Paired axial CT (left) and PSMA PET (right), [18F]PSMA-1007 tracer. Slice position z = -1220 mm.
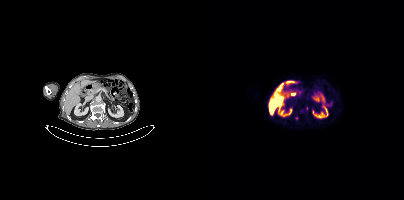
Coordinates are pixels of the whole 404×200 image, on the PET (right) panel. (showing 1 of 2 foci) Small PSMA-avid focus (2 to 4 PET voxels across) near (center x, center y): (306, 108).